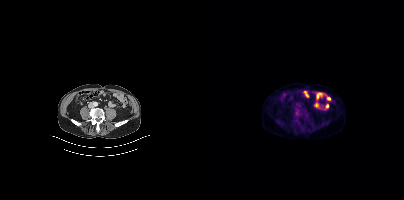
Coordinates are pixels of the whole 404×200 image, on the PET (right) panel. Small PSMA-avid focus (2 to 4 PET voxels across) near (center x, center y): (297, 112).